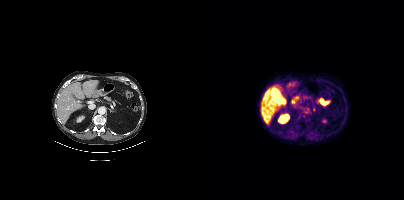
This slice has no annotated PSMA-avid lesion.